modality: PSMA PET/CT | tracer: [18F]PSMA-1007 | view: axial | PET matrix: 200×200 | redaction: facial region redacted
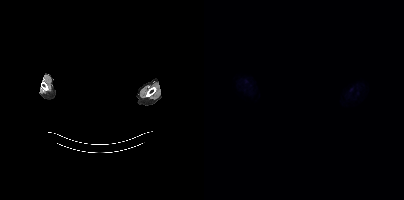
No PSMA-avid tumor lesions on this slice.